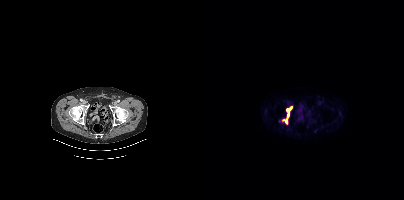
Findings: Coordinates are pixels of the whole 404×200 image, on the PET (right) panel. PSMA-avid tumor lesion bounding boxes (x0, y0)-(x1, y1): (287, 107)-(292, 117) | (282, 119)-(287, 123). Small PSMA-avid focus (2 to 4 PET voxels across) near (center x, center y): (279, 121).
Technique: Paired axial CT (left) and PSMA PET (right), 18F-PSMA tracer. slice 81 of 405.